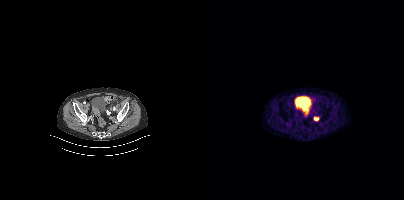
Left: CT. Right: PSMA PET, same axial level, 68Ga-PSMA tracer. PET matrix 200×200, 4.1 mm in-plane voxel size. Coordinates are pixels of the whole 404×200 image, on the PET (right) panel. PSMA-avid tumor lesion bounding box (x0, y0)-(x1, y1): (314, 117)-(318, 120).